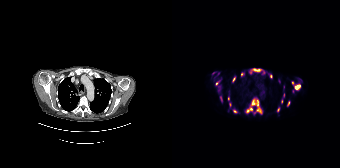
Coordinates are pixels of the whole 340×168 image, on the PET (right) panel. (showing 15 of 19 foci) PSMA-avid tumor lesion bounding boxes (x0,y0,x1,y1): [251,98,262,114], [292,81,300,90], [250,68,262,73], [246,107,252,112], [215,81,219,85], [232,77,235,81], [287,101,290,105]. Small PSMA-avid foci (2 to 4 PET voxels across) near (center x, center y): (234, 111), (242, 74), (271, 76), (228, 98), (278, 109), (221, 98), (281, 101), (263, 72). Two-panel axial: CT | PSMA PET, [18F]PSMA-1007 tracer. Acquired on Siemens Biograph 64-4R TruePoint. PET matrix 168×168, 4.1 mm in-plane voxel size.